modality: PSMA PET/CT | tracer: 18F | view: axial | PET matrix: 200×200
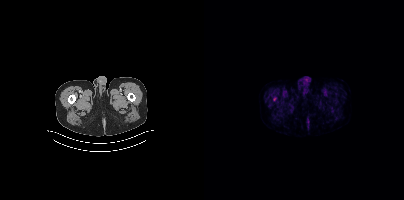
Coordinates are pixels of the whole 404×200 image, on the PET (right) panel. Small PSMA-avid focus (2 to 4 PET voxels across) near (center x, center y): (274, 98).